Two-panel axial: CT | PSMA PET, 18F tracer. Acquired on Siemens Biograph mCT Flow 20. Slice position z = -776 mm.
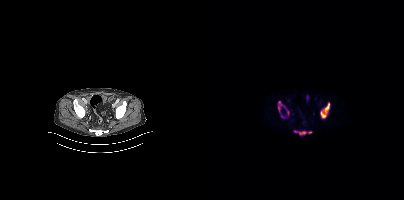
Coordinates are pixels of the whole 404×200 image, on the PET (right) panel. PSMA-avid tumor lesion bounding boxes (partial; 2 more foci not listed):
| # | x0 | y0 | x1 | y1 |
|---|---|---|---|---|
| 1 | 320 | 102 | 329 | 118 |
| 2 | 278 | 101 | 282 | 111 |
| 3 | 299 | 131 | 305 | 134 |
Small PSMA-avid foci (2 to 4 PET voxels across) near (center x, center y): (295, 131); (310, 132); (281, 115).